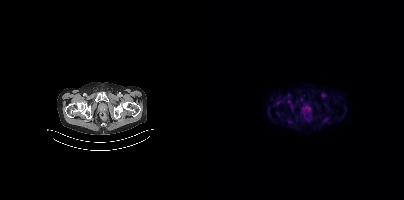
{"image_size":[404,200],"boxes_on":"pet_panel","coord_format":"x0,y0,x1,y1","partial":true,"lesion_bboxes":[],"modality":"PSMA PET/CT","view":"axial","tracer":"18F-PSMA"}